- Left: CT. Right: PSMA PET, same axial level, [18F]PSMA-1007 tracer
- acquired on Siemens Biograph mCT Flow 20
- slice position z = -484 mm
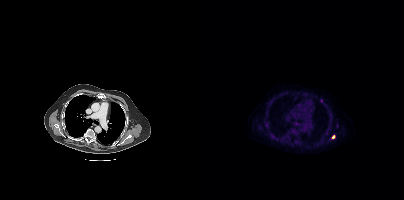
Findings: Coordinates are pixels of the whole 404×200 image, on the PET (right) panel. Small PSMA-avid focus (2 to 4 PET voxels across) near (center x, center y): (333, 137).